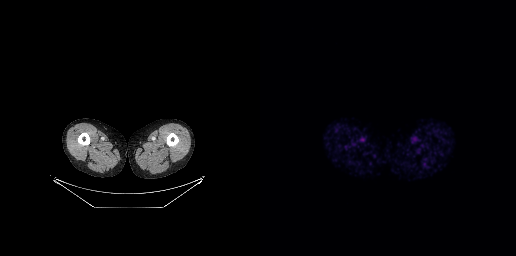
modality: PSMA PET/CT | tracer: 68Ga | view: axial
No PSMA-avid tumor lesions on this slice.